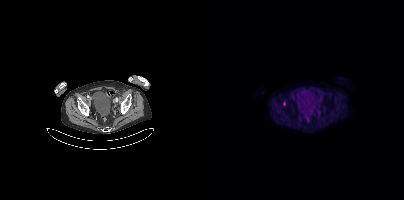
Technique: Paired axial CT (left) and PSMA PET (right), [18F]PSMA-1007 tracer. acquired on Siemens Biograph mCT Flow 20. PET matrix 200×200, 4.1 mm in-plane voxel size.
Findings: Coordinates are pixels of the whole 404×200 image, on the PET (right) panel. Small PSMA-avid focus (2 to 4 PET voxels across) near (center x, center y): (284, 103).